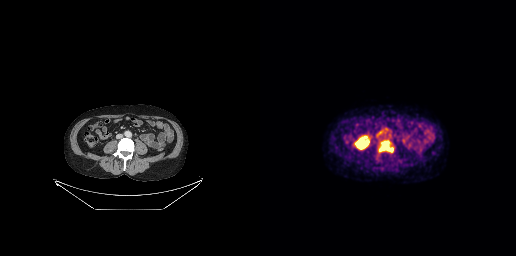
Coordinates are pixels of the whole 516×256 image, on the PET (right) panel. PSMA-avid tumor lesion bounding box (x0, y0)-(x1, y1): (379, 140)-(393, 152).